- Paired axial CT (left) and PSMA PET (right), 18F tracer
- PET matrix 200×200, 4.1 mm in-plane voxel size
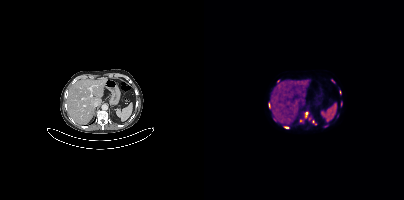
Findings: Coordinates are pixels of the whole 404×200 image, on the PET (right) panel. (showing 9 of 13 foci) PSMA-avid tumor lesion bounding boxes (x0,y0,x1,y1): [299,119,303,122]; [312,120,316,124]; [305,112,308,117]; [324,125,328,127]; [284,126,288,128]; [341,102,342,106]. Small PSMA-avid foci (2 to 4 PET voxels across) near (center x, center y): (339, 91); (274, 119); (333, 80).